Technique: Paired axial CT (left) and PSMA PET (right), 18F tracer. PET matrix 200×200, 4.1 mm in-plane voxel size.
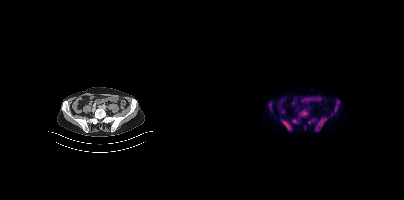
Findings: Coordinates are pixels of the whole 404×200 image, on the PET (right) panel. (showing 3 of 6 foci) PSMA-avid tumor lesion bounding boxes (x1, y1, x2, y2): x1=316 y1=119 x2=325 y2=129 / x1=281 y1=120 x2=291 y2=130 / x1=299 y1=110 x2=308 y2=116.